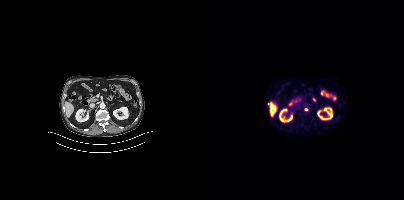
- Paired axial CT (left) and PSMA PET (right), 18F-PSMA tracer
Findings: Only PSMA-avid lesion pieces thinner than 2 PET voxels on this slice (not listed).